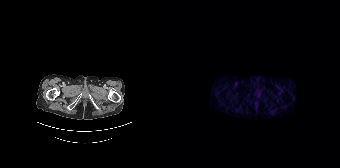
Negative for PSMA-avid disease on this slice.